Left: CT. Right: PSMA PET, same axial level, 18F tracer. Acquired on Siemens Biograph mCT Flow 20. Slice position z = -430 mm. PET matrix 200×200, 4.1 mm in-plane voxel size.
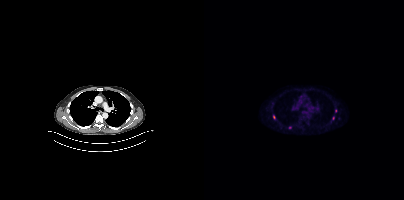
Coordinates are pixels of the whole 404×200 image, on the PET (right) panel. Small PSMA-avid foci (2 to 4 PET voxels across) near (center x, center y): (274, 116) | (333, 118) | (335, 110) | (290, 127).